Left: CT. Right: PSMA PET, same axial level, 18F-PSMA tracer. Acquired on Siemens Biograph mCT Flow 20. Slice 275 of 381.
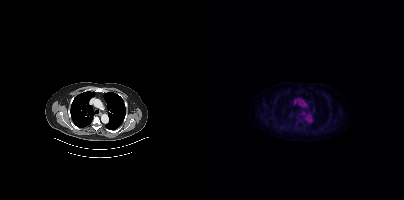
Negative for PSMA-avid disease on this slice.